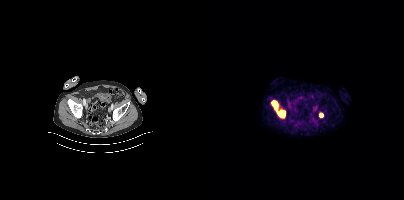
Coordinates are pixels of the whole 404×200 image, on the PET (right) panel. PSMA-avid tumor lesion bounding boxes (x0, y0)-(x1, y1): (271, 100)-(285, 118) | (319, 113)-(323, 117).